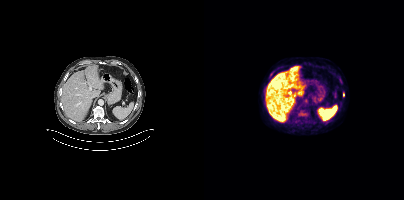
- Left: CT. Right: PSMA PET, same axial level, [18F]PSMA-1007 tracer
- acquired on Siemens Biograph mCT Flow 20
Findings: Coordinates are pixels of the whole 404×200 image, on the PET (right) panel. Small PSMA-avid focus (2 to 4 PET voxels across) near (center x, center y): (343, 94).